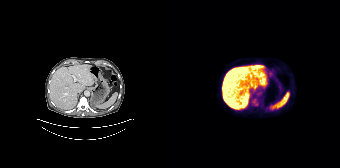
Left: CT. Right: PSMA PET, same axial level, 18F-PSMA tracer. Acquired on Siemens Biograph 64-4R TruePoint. Slice 95 of 135. This slice has no annotated PSMA-avid lesion.